Two-panel axial: CT | PSMA PET, 18F-PSMA tracer. Acquired on Siemens Biograph mCT Flow 20. PET matrix 200×200, 4.1 mm in-plane voxel size.
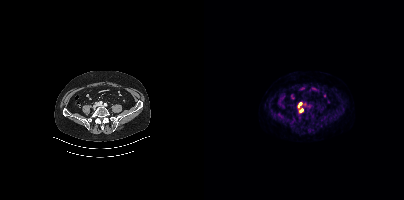
Coordinates are pixels of the whole 404×200 image, on the PET (right) panel. Small PSMA-avid foci (2 to 4 PET voxels across) near (center x, center y): (300, 103) | (301, 110).